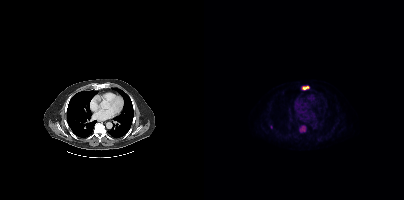
Paired axial CT (left) and PSMA PET (right), 18F tracer. Slice position z = -1034 mm. PET matrix 200×200, 4.1 mm in-plane voxel size.
Coordinates are pixels of the whole 404×200 image, on the PET (right) panel. PSMA-avid tumor lesion bounding boxes:
| # | x0 | y0 | x1 | y1 |
|---|---|---|---|---|
| 1 | 302 | 86 | 309 | 89 |
Small PSMA-avid focus (2 to 4 PET voxels across) near (center x, center y): (271, 126).